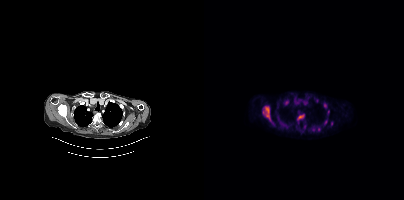
modality: PSMA PET/CT | tracer: 18F | view: axial | PET matrix: 200×200
Coordinates are pixels of the whole 404×200 image, on the PET (right) panel. (showing 11 of 12 foci) PSMA-avid tumor lesion bounding boxes (x0, y0)-(x1, y1): (263, 106)-(270, 120) / (284, 100)-(288, 105) / (298, 115)-(303, 119) / (324, 119)-(327, 124) / (282, 122)-(286, 125). Small PSMA-avid foci (2 to 4 PET voxels across) near (center x, center y): (317, 100) / (331, 123) / (324, 105) / (328, 112) / (304, 126) / (313, 129).